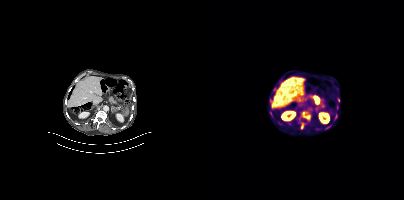
Coordinates are pixels of the whole 404×200 image, on the PET (right) panel. (showing 4 of 5 foci) PSMA-avid tumor lesion bounding boxes (x1, y1, x2, y2): x1=303 y1=113 x2=310 y2=120 | x1=300 y1=122 x2=306 y2=129 | x1=326 y1=126 x2=330 y2=128. Small PSMA-avid focus (2 to 4 PET voxels across) near (center x, center y): (274, 89).